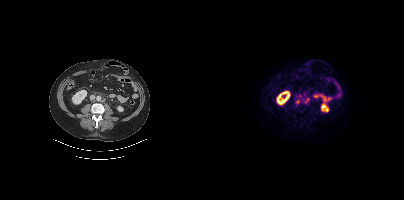
modality: PSMA PET/CT | tracer: 18F-PSMA | view: axial
Coordinates are pixels of the whole 404×200 image, on the PET (right) panel. (showing 3 of 4 foci) PSMA-avid tumor lesion bounding boxes (x0,y0,x1,y1): [296,100,299,104], [305,99,309,103]. Small PSMA-avid focus (2 to 4 PET voxels across) near (center x, center y): (299, 96).